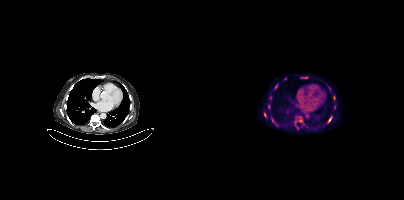
Coordinates are pixels of the whole 404×200 image, on the PET (right) panel. (showing 9 of 12 foci) PSMA-avid tumor lesion bounding boxes (x1, y1, x2, y2): x1=328 y1=116 x2=332 y2=122; x1=275 y1=84 x2=277 y2=88; x1=333 y1=96 x2=335 y2=100. Small PSMA-avid foci (2 to 4 PET voxels across) near (center x, center y): (264, 114); (300, 120); (270, 96); (272, 120); (329, 88); (334, 106). Two-panel axial: CT | PSMA PET, 18F-PSMA tracer.